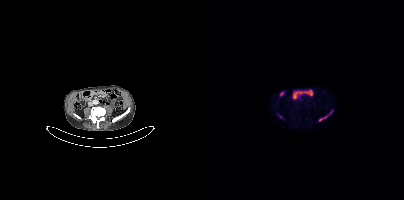
{"image_size":[404,200],"boxes_on":"pet_panel","coord_format":"x0,y0,x1,y1","lesion_bboxes":[[319,110,332,121],[277,114,282,118]],"modality":"PSMA PET/CT","view":"axial","tracer":"18F"}